- Paired axial CT (left) and PSMA PET (right), 18F-PSMA tracer
- slice position z = -649 mm
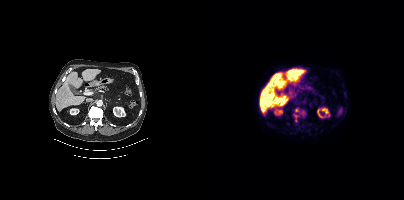
Findings: Coordinates are pixels of the whole 404×200 image, on the PET (right) panel. PSMA-avid tumor lesion bounding box (x0, y0)-(x1, y1): (294, 114)-(297, 121). Small PSMA-avid foci (2 to 4 PET voxels across) near (center x, center y): (296, 109) | (302, 112).